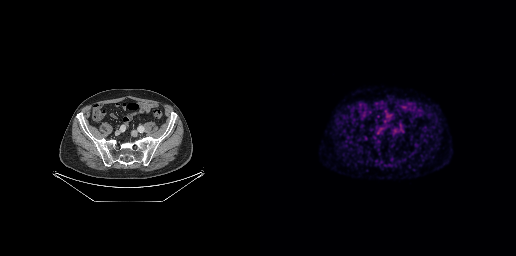
{"image_size":[516,256],"boxes_on":"pet_panel","coord_format":"x0,y0,x1,y1","psma_avid_lesions":false,"modality":"PSMA PET/CT","view":"axial","tracer":"[18F]PSMA-1007"}